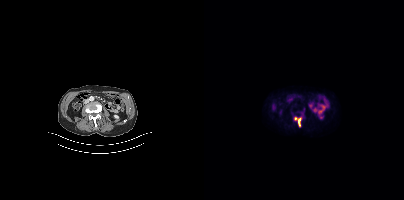
Coordinates are pixels of the whole 404×200 image, on the PET (right) panel. PSMA-avid tumor lesion bounding box (x0, y0)-(x1, y1): (294, 117)-(301, 127).